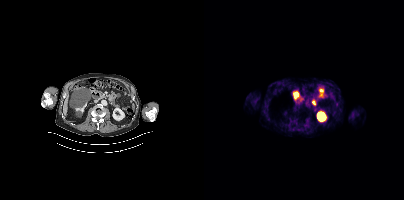
Findings: Negative for PSMA-avid disease on this slice.
Technique: Two-panel axial: CT | PSMA PET, 18F-PSMA tracer. slice 191 of 427. PET matrix 200×200, 4.1 mm in-plane voxel size.